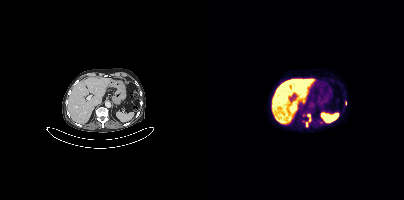
{"image_size":[404,200],"boxes_on":"pet_panel","coord_format":"x0,y0,x1,y1","partial":true,"lesion_bboxes":[[307,114,311,121]],"small_foci_centers":[[320,122]],"modality":"PSMA PET/CT","view":"axial","tracer":"18F-PSMA"}